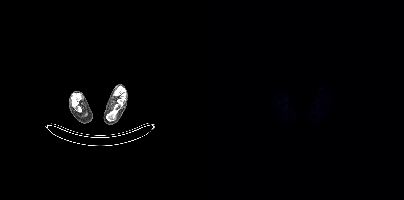
Technique: Paired axial CT (left) and PSMA PET (right), 18F tracer.
Findings: No tumor lesions annotated on this slice.